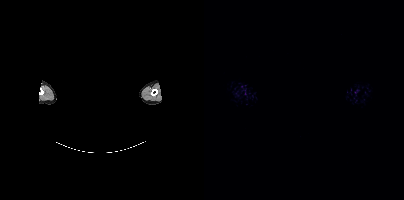
Two-panel axial: CT | PSMA PET, [18F]PSMA-1007 tracer. Acquired on Siemens Biograph mCT Flow 20. PET matrix 200×200, 4.1 mm in-plane voxel size. The face region was removed for patient privacy by blanking a rectangle over the head. Negative for PSMA-avid disease on this slice.